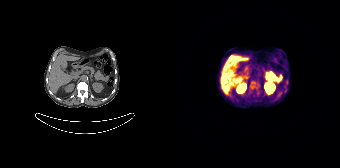
Coordinates are pixels of the whole 340×168 image, on the PET (right) panel. Small PSMA-avid focus (2 to 4 PET voxels across) near (center x, center y): (285, 90).